- Paired axial CT (left) and PSMA PET (right), 68Ga-PSMA tracer
- PET matrix 168×168, 4.1 mm in-plane voxel size
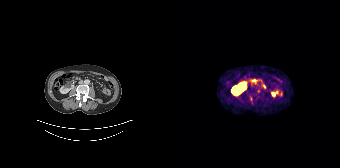
Findings: Coordinates are pixels of the whole 340×168 image, on the PET (right) panel. Small PSMA-avid focus (2 to 4 PET voxels across) near (center x, center y): (264, 86).